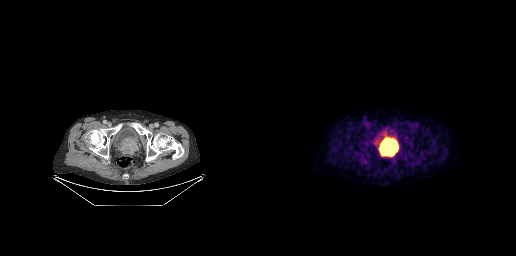
modality: PSMA PET/CT | tracer: 18F | view: axial | PET matrix: 256×256
Coordinates are pixels of the whole 516×256 image, on the PET (right) panel. PSMA-avid tumor lesion bounding box (x0,y0,x1,y1): [381,140,396,155].